modality: PSMA PET/CT | tracer: [18F]PSMA-1007 | view: axial
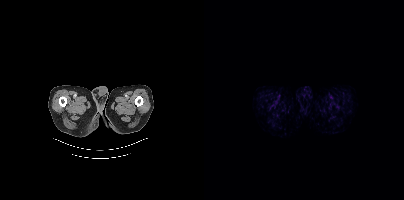
This slice has no annotated PSMA-avid lesion.